modality: PSMA PET/CT | tracer: 18F-PSMA | view: axial
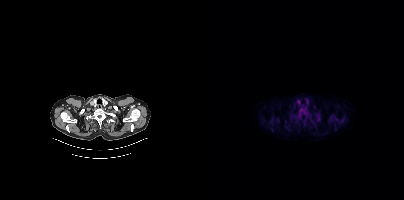
Coordinates are pixels of the whole 404×200 image, on the PET (right) panel. PSMA-avid tumor lesion bounding box (x0, y0)-(x1, y1): (300, 108)-(304, 113).